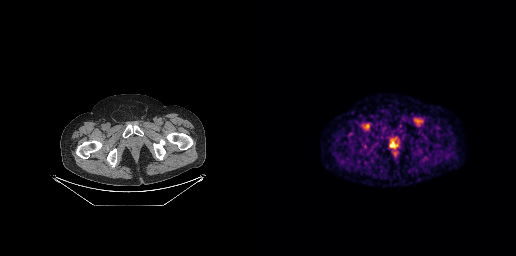
{"modality":"PSMA PET/CT","view":"axial","tracer":"18F-PSMA","image_size":[516,256],"boxes_on":"pet_panel","coord_format":"x0,y0,x1,y1","lesion_bboxes":[[391,143,395,147]]}